de-identification: facial region redacted | modality: PSMA PET/CT | tracer: 68Ga-PSMA | view: axial | PET matrix: 200×200
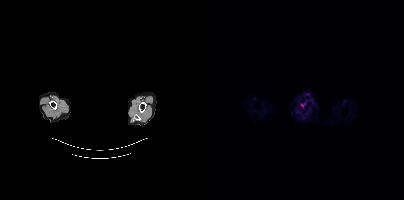
Coordinates are pixels of the whole 404×200 image, on the PET (right) panel. Small PSMA-avid focus (2 to 4 PET voxels across) near (center x, center y): (302, 105).